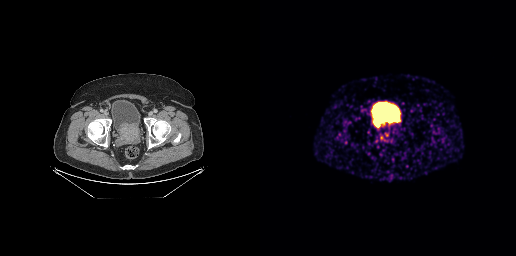
Paired axial CT (left) and PSMA PET (right), 68Ga tracer. Slice 88 of 299. Coordinates are pixels of the whole 516×256 image, on the PET (right) panel. PSMA-avid tumor lesion bounding box (x0,y0,x1,y1): [379,132,389,141].